Privacy masking over the head, with the pixels inside a rectangle set to black. Left: CT. Right: PSMA PET, same axial level, [18F]PSMA-1007 tracer. Acquired on Siemens Biograph mCT Flow 20.
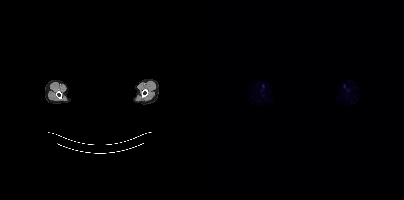
This slice has no annotated PSMA-avid lesion.